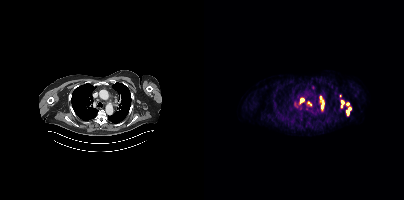
Findings: Coordinates are pixels of the whole 404×200 image, on the PET (right) panel. PSMA-avid tumor lesion bounding boxes (x0,y0,x1,y1): [320,96,324,110], [346,107,351,115], [307,101,311,105]. Small PSMA-avid foci (2 to 4 PET voxels across) near (center x, center y): (301, 99), (342, 102), (340, 96), (299, 103), (347, 103), (341, 106).
Technique: Paired axial CT (left) and PSMA PET (right), 68Ga-PSMA tracer.